Left: CT. Right: PSMA PET, same axial level, [68Ga]Ga-PSMA-11 tracer. Slice 82 of 263.
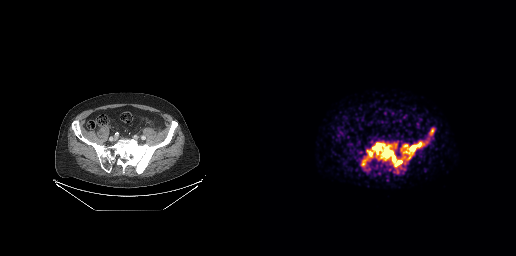
Coordinates are pixels of the whole 516×256 image, on the PET (right) panel. (showing 6 of 8 foci) PSMA-avid tumor lesion bounding boxes (x1, y1, x2, y2): x1=367 y1=143 x2=402 y2=167 / x1=403 y1=142 x2=423 y2=159 / x1=430 y1=128 x2=433 y2=134 / x1=362 y1=160 x2=365 y2=165. Small PSMA-avid foci (2 to 4 PET voxels across) near (center x, center y): (395, 144) / (401, 149).